Technique: Left: CT. Right: PSMA PET, same axial level, [68Ga]Ga-PSMA-11 tracer.
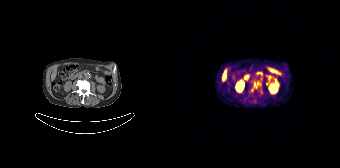
Findings: Coordinates are pixels of the whole 340×168 image, on the PET (right) panel. PSMA-avid tumor lesion bounding box (x0, y0)-(x1, y1): (251, 82)-(260, 91).